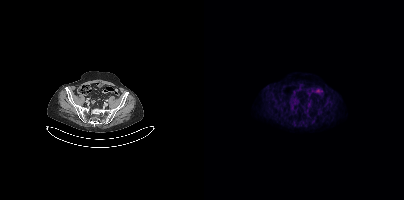
Paired axial CT (left) and PSMA PET (right), 18F tracer. PET matrix 200×200, 4.1 mm in-plane voxel size. No tumor lesions annotated on this slice.